modality: PSMA PET/CT | tracer: [18F]PSMA-1007 | view: axial | PET matrix: 200×200
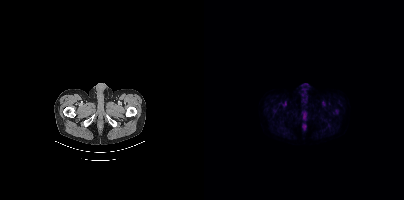
This slice has no annotated PSMA-avid lesion.